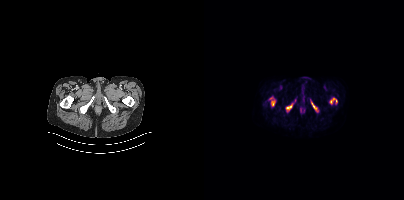
Coordinates are pixels of the whole 404×200 image, on the PET (right) panel. PSMA-avid tumor lesion bounding boxes (x1, y1, x2, y2): x1=330 y1=98 x2=337 y2=103; x1=310 y1=100 x2=316 y2=110; x1=286 y1=104 x2=292 y2=109; x1=272 y1=101 x2=274 y2=105. Paired axial CT (left) and PSMA PET (right), 18F tracer. Acquired on Siemens Biograph mCT Flow 20. PET matrix 200×200, 4.1 mm in-plane voxel size.